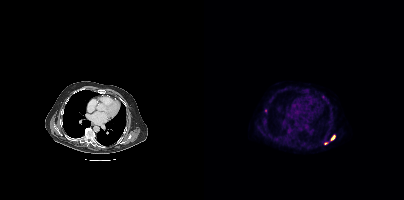
Findings: Coordinates are pixels of the whole 404×200 image, on the PET (right) panel. PSMA-avid tumor lesion bounding box (x0, y0)-(x1, y1): (331, 135)-(334, 140). Small PSMA-avid foci (2 to 4 PET voxels across) near (center x, center y): (265, 110) / (325, 143).
Technique: Two-panel axial: CT | PSMA PET, 18F-PSMA tracer. slice 290 of 431.